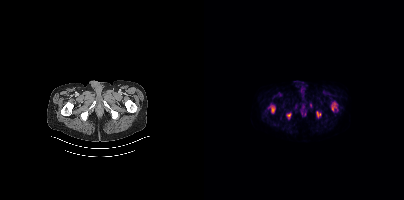
Coordinates are pixels of the whole 404×200 image, on the PET (right) panel. PSMA-avid tumor lesion bounding boxes (x0, y0)-(x1, y1): (268, 104)-(275, 113) / (286, 112)-(291, 119) / (332, 102)-(336, 110) / (317, 111)-(320, 117). Small PSMA-avid foci (2 to 4 PET voxels across) near (center x, center y): (296, 106) / (310, 105).
modality: PSMA PET/CT | tracer: 18F-PSMA | view: axial | PET matrix: 200×200